Technique: Paired axial CT (left) and PSMA PET (right), 18F-PSMA tracer. acquired on Siemens Biograph mCT Flow 20.
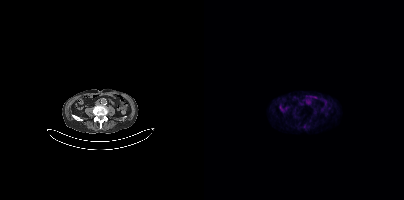
Findings: No tumor lesions annotated on this slice.